Left: CT. Right: PSMA PET, same axial level, [18F]PSMA-1007 tracer.
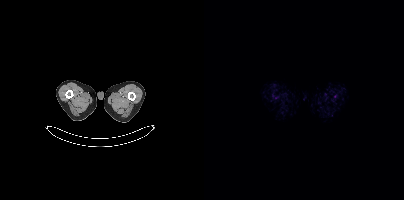
Negative for PSMA-avid disease on this slice.